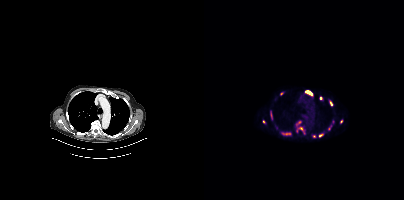
Findings: Coordinates are pixels of the whole 404×200 image, on the PET (right) panel. (showing 13 of 15 foci) PSMA-avid tumor lesion bounding boxes (x0, y0)-(x1, y1): (306, 91)-(312, 94) | (283, 133)-(290, 134) | (328, 125)-(331, 130) | (299, 128)-(304, 133) | (271, 112)-(272, 119). Small PSMA-avid foci (2 to 4 PET voxels across) near (center x, center y): (320, 135) | (331, 103) | (320, 98) | (313, 136) | (263, 121) | (299, 122) | (281, 93) | (340, 121).
Technique: Paired axial CT (left) and PSMA PET (right), 68Ga tracer. PET matrix 200×200, 4.1 mm in-plane voxel size.